Technique: Left: CT. Right: PSMA PET, same axial level, 68Ga tracer. acquired on GE Discovery 690.
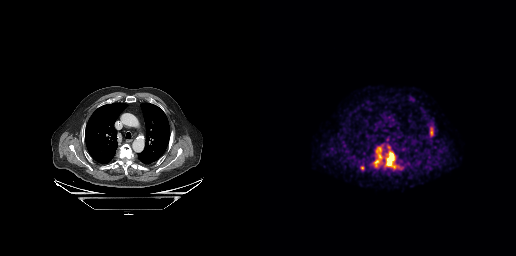
Findings: Coordinates are pixels of the whole 516×256 image, on the PET (right) panel. PSMA-avid tumor lesion bounding boxes (x0,y0,x1,y1): [374,145,396,168]; [430,127,433,135]. Small PSMA-avid focus (2 to 4 PET voxels across) near (center x, center y): (362, 168).